Left: CT. Right: PSMA PET, same axial level, 18F-PSMA tracer. Acquired on Siemens Biograph mCT Flow 20. Slice position z = -688 mm. PET matrix 200×200, 4.1 mm in-plane voxel size.
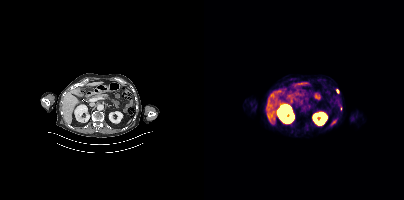
Coordinates are pixels of the whole 404×200 image, on the PET (right) panel. Small PSMA-avid focus (2 to 4 PET voxels across) near (center x, center y): (337, 90).